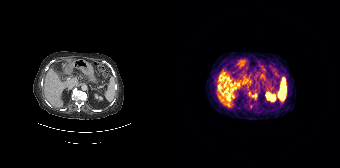
modality: PSMA PET/CT | tracer: 68Ga | view: axial
Coordinates are pixels of the whole 340×168 image, on the PET (right) panel. (showing 1 of 2 foci) Small PSMA-avid focus (2 to 4 PET voxels across) near (center x, center y): (254, 95).